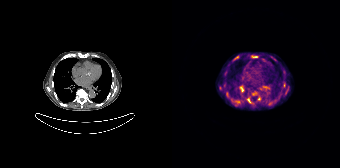
{"modality":"PSMA PET/CT","view":"axial","tracer":"68Ga","image_size":[340,168],"boxes_on":"pet_panel","coord_format":"x0,y0,x1,y1","partial":true,"lesion_bboxes":[[240,86,244,92],[233,55,239,60],[248,95,251,101],[283,83,285,87]],"small_foci_centers":[[236,101],[274,59]]}